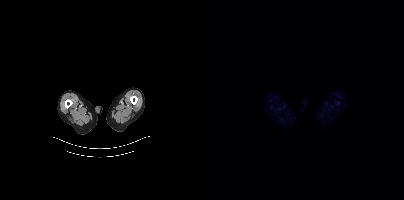
Left: CT. Right: PSMA PET, same axial level, [18F]PSMA-1007 tracer. No tumor lesions annotated on this slice.